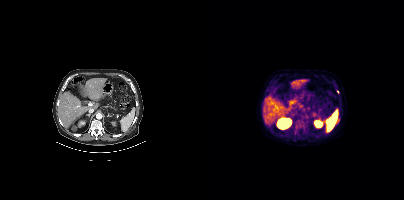
{"modality":"PSMA PET/CT","view":"axial","tracer":"18F","image_size":[404,200],"boxes_on":"pet_panel","coord_format":"x0,y0,x1,y1","lesion_bboxes":[],"small_foci_centers":[[338,120],[337,92]]}